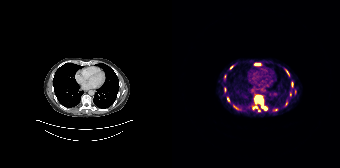
Coordinates are pixels of the whole 340×168 image, on the PET (right) panel. (showing 10 of 14 foci) PSMA-avid tumor lesion bounding boxes (x0,y0,x1,y1): [254,95,267,110], [254,63,260,65], [285,69,289,76], [253,106,257,109], [224,87,226,92]. Small PSMA-avid foci (2 to 4 PET voxels across) near (center x, center y): (286, 103), (231, 67), (227, 98), (235, 107), (275, 109).
modality: PSMA PET/CT | tracer: [68Ga]Ga-PSMA-11 | view: axial | PET matrix: 168×168